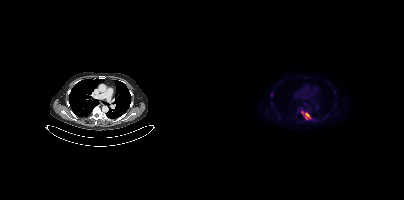
Coordinates are pixels of the whole 404×200 image, on the PET (right) panel. PSMA-avid tumor lesion bounding box (x0, y0)-(x1, y1): (301, 111)-(311, 119).